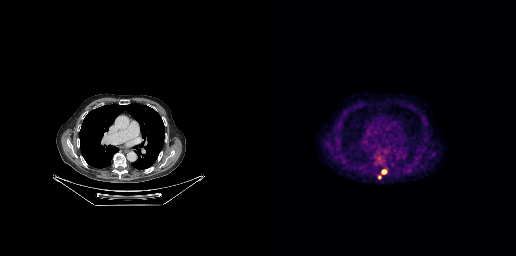
modality: PSMA PET/CT | tracer: 18F-PSMA | view: axial | PET matrix: 256×256
Coordinates are pixels of the whole 516×256 image, on the PET (right) panel. (showing 3 of 4 foci) PSMA-avid tumor lesion bounding box (x0,y0,x1,y1): [381,169,386,174]. Small PSMA-avid foci (2 to 4 PET voxels across) near (center x, center y): (379, 176), (376, 163).